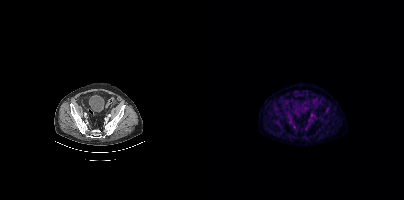
Paired axial CT (left) and PSMA PET (right), [18F]PSMA-1007 tracer. Slice 120 of 448. Negative for PSMA-avid disease on this slice.